modality: PSMA PET/CT | tracer: 68Ga | view: axial | PET matrix: 168×168
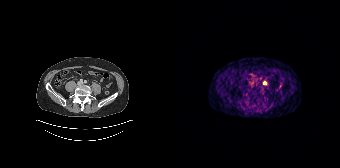
Only PSMA-avid lesion pieces thinner than 2 PET voxels on this slice (not listed).